Left: CT. Right: PSMA PET, same axial level, 18F tracer. Slice position z = -392 mm. PET matrix 200×200, 4.1 mm in-plane voxel size.
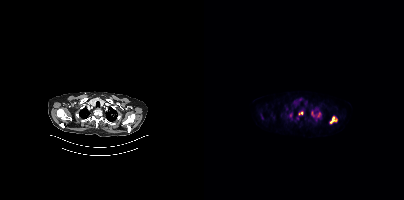
Coordinates are pixels of the whole 404×200 image, on the PET (right) panel. (showing 4 of 6 foci) PSMA-avid tumor lesion bounding boxes (x0,y0,x1,y1): [330,116,337,123] [317,112,320,117] [311,111,314,116]. Small PSMA-avid focus (2 to 4 PET voxels across) near (center x, center y): (301, 113).